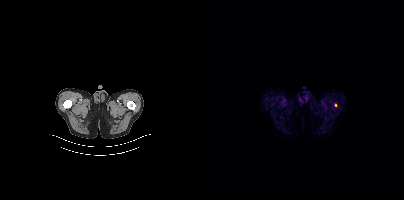
Technique: Left: CT. Right: PSMA PET, same axial level, [18F]PSMA-1007 tracer. acquired on Siemens Biograph mCT Flow 20. PET matrix 200×200, 4.1 mm in-plane voxel size.
Findings: Coordinates are pixels of the whole 404×200 image, on the PET (right) panel. Small PSMA-avid focus (2 to 4 PET voxels across) near (center x, center y): (335, 105).